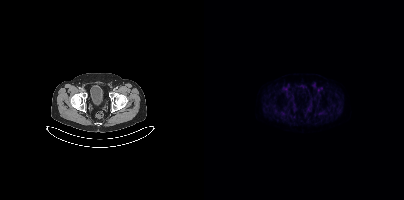
{"modality":"PSMA PET/CT","view":"axial","tracer":"18F-PSMA","image_size":[404,200],"boxes_on":"pet_panel","coord_format":"x0,y0,x1,y1","psma_avid_lesions":false}